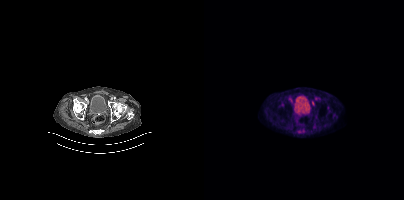
modality: PSMA PET/CT | tracer: 18F | view: axial
Coordinates are pixels of the whole 404×200 image, on the PET (right) panel. (showing 3 of 4 foci) PSMA-avid tumor lesion bounding boxes (x0,y0,x1,y1): [332,113,337,118] [312,101,314,105]. Small PSMA-avid focus (2 to 4 PET voxels across) near (center x, center y): (315, 98).